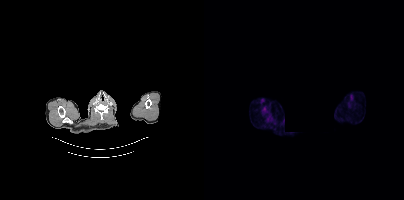
modality: PSMA PET/CT | tracer: [18F]PSMA-1007 | view: axial | PET matrix: 200×200 | redaction: rectangle blanked before release
Coordinates are pixels of the whole 404×200 image, on the PET (right) panel. PSMA-avid tumor lesion bounding box (x0, y0)-(x1, y1): (262, 107)-(266, 111).